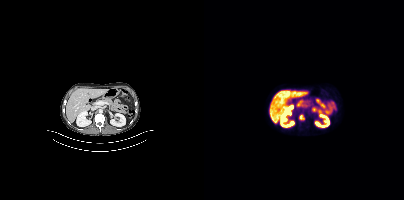
Coordinates are pixels of the whole 404×200 image, on the PET (right) panel. PSMA-avid tumor lesion bounding box (x0, y0)-(x1, y1): (299, 115)-(304, 119).